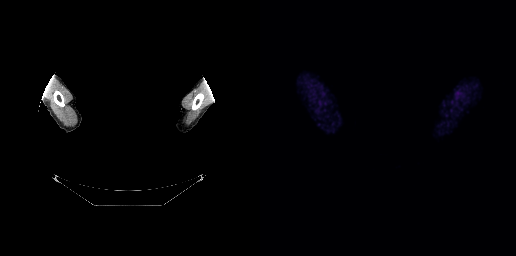
{"modality":"PSMA PET/CT","view":"axial","tracer":"18F","image_size":[516,256],"boxes_on":"pet_panel","coord_format":"x0,y0,x1,y1","deidentification":"facial region redacted","psma_avid_lesions":false}